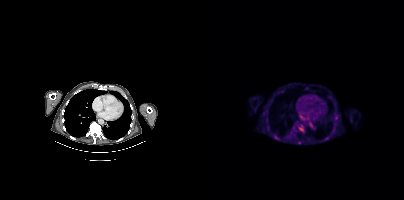
- Left: CT. Right: PSMA PET, same axial level, 18F tracer
- slice 240 of 403
Findings: Coordinates are pixels of the whole 404×200 image, on the PET (right) panel. PSMA-avid tumor lesion bounding box (x0, y0)-(x1, y1): (298, 126)-(304, 131). Small PSMA-avid foci (2 to 4 PET voxels across) near (center x, center y): (299, 142); (336, 117).